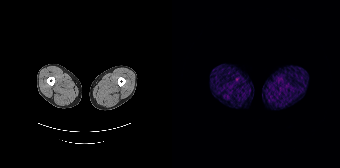
Two-panel axial: CT | PSMA PET, [68Ga]Ga-PSMA-11 tracer. PET matrix 168×168, 4.1 mm in-plane voxel size. No PSMA-avid tumor lesions on this slice.